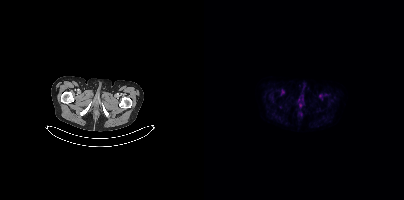
Left: CT. Right: PSMA PET, same axial level, [18F]PSMA-1007 tracer. Acquired on Siemens Biograph mCT Flow 20. Slice position z = -1605 mm. No PSMA-avid tumor lesions on this slice.